modality: PSMA PET/CT | tracer: 18F | view: axial
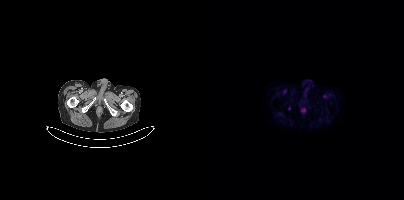
No PSMA-avid tumor lesions on this slice.